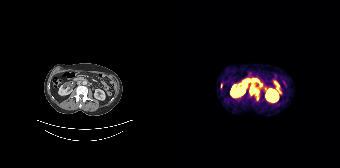
Paired axial CT (left) and PSMA PET (right), 68Ga-PSMA tracer. Acquired on Siemens Biograph 64-4R TruePoint. PET matrix 168×168, 4.1 mm in-plane voxel size. Coordinates are pixels of the whole 340×168 image, on the PET (right) panel. PSMA-avid tumor lesion bounding box (x0,y0,x1,y1): [249,85,259,99]. Small PSMA-avid focus (2 to 4 PET voxels across) near (center x, center y): (221, 85).